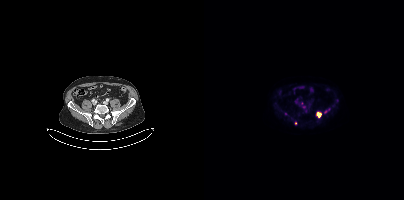
{"modality":"PSMA PET/CT","view":"axial","tracer":"18F","image_size":[404,200],"boxes_on":"pet_panel","coord_format":"x0,y0,x1,y1","partial":true,"lesion_bboxes":[[294,99,298,103],[317,113,321,117]],"small_foci_centers":[[329,109],[325,112],[295,123],[301,103],[285,113]]}